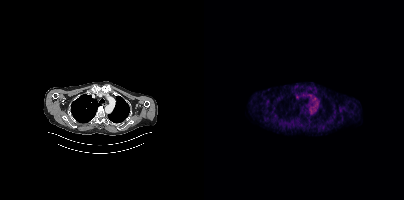
No PSMA-avid tumor lesions on this slice.